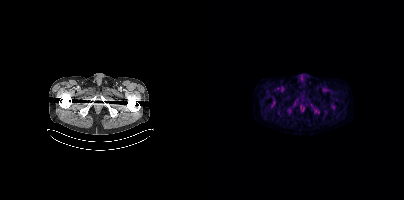
This slice has no annotated PSMA-avid lesion.